Left: CT. Right: PSMA PET, same axial level, [18F]PSMA-1007 tracer. Slice 68 of 373. PET matrix 200×200, 4.1 mm in-plane voxel size.
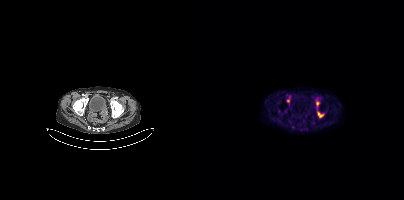
Coordinates are pixels of the whole 404×200 image, on the PET (right) panel. PSMA-avid tumor lesion bounding box (x0, y0)-(x1, y1): (317, 112)-(323, 117). Small PSMA-avid focus (2 to 4 PET voxels across) near (center x, center y): (317, 103).